Paired axial CT (left) and PSMA PET (right), [18F]PSMA-1007 tracer. Slice 60 of 195.
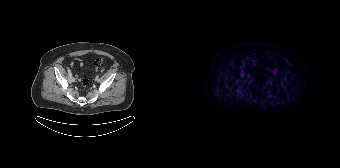
Only PSMA-avid lesion pieces thinner than 2 PET voxels on this slice (not listed).